Two-panel axial: CT | PSMA PET, [68Ga]Ga-PSMA-11 tracer. Slice 247 of 411. PET matrix 200×200, 4.1 mm in-plane voxel size.
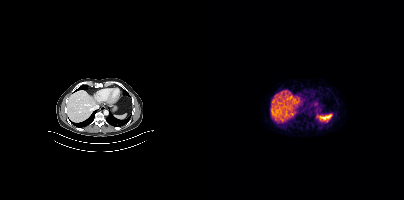
No tumor lesions annotated on this slice.